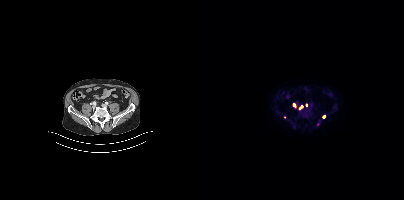
{"modality":"PSMA PET/CT","view":"axial","tracer":"18F","image_size":[404,200],"boxes_on":"pet_panel","coord_format":"x0,y0,x1,y1","lesion_bboxes":[[299,105,303,109]],"small_foci_centers":[[317,124],[293,104],[323,116],[306,104]]}